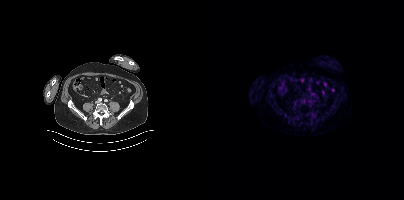
{"modality":"PSMA PET/CT","view":"axial","tracer":"[68Ga]Ga-PSMA-11","image_size":[404,200],"boxes_on":"pet_panel","coord_format":"x0,y0,x1,y1","psma_avid_lesions":false}